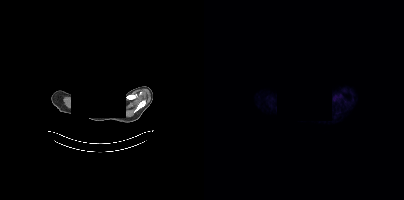
redaction: rectangular block over head set to black | modality: PSMA PET/CT | tracer: [68Ga]Ga-PSMA-11 | view: axial | PET matrix: 200×200
No tumor lesions annotated on this slice.